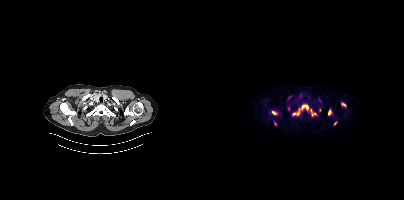
Two-panel axial: CT | PSMA PET, [18F]PSMA-1007 tracer. Acquired on Siemens Biograph mCT Flow 20.
Coordinates are pixels of the whole 404×200 image, on the PET (right) panel. PSMA-avid tumor lesion bounding boxes (partial; 1 more focus not listed):
| # | x0 | y0 | x1 | y1 |
|---|---|---|---|---|
| 1 | 292 | 111 | 299 | 115 |
| 2 | 310 | 109 | 316 | 116 |
| 3 | 302 | 105 | 308 | 108 |
| 4 | 272 | 111 | 277 | 114 |
| 5 | 328 | 110 | 331 | 115 |
Small PSMA-avid foci (2 to 4 PET voxels across) near (center x, center y): (343, 104); (319, 110); (275, 124); (335, 123).